Technique: Two-panel axial: CT | PSMA PET, [18F]PSMA-1007 tracer.
Note: De-identified by setting a box covering the face to black before release.
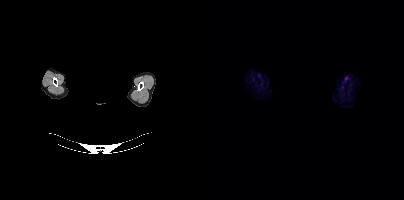
Findings: Negative for PSMA-avid disease on this slice.